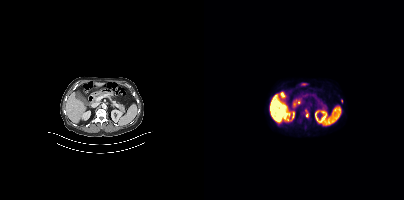
{"modality":"PSMA PET/CT","view":"axial","tracer":"[18F]PSMA-1007","image_size":[404,200],"boxes_on":"pet_panel","coord_format":"x0,y0,x1,y1","lesion_bboxes":[[305,109,308,117]],"small_foci_centers":[[341,101]]}